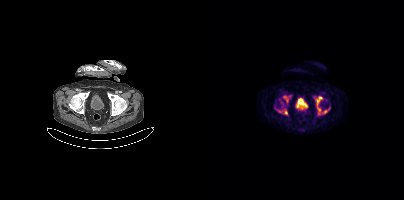
- Two-panel axial: CT | PSMA PET, 18F-PSMA tracer
- acquired on Siemens Biograph mCT Flow 20
- slice position z = -244 mm
- PET matrix 200×200, 4.1 mm in-plane voxel size
Findings: Coordinates are pixels of the whole 404×200 image, on the PET (right) panel. PSMA-avid tumor lesion bounding boxes (x0, y0)-(x1, y1): (316, 96)-(322, 114) / (282, 95)-(291, 104) / (284, 110)-(287, 114) / (323, 110)-(327, 113). Small PSMA-avid focus (2 to 4 PET voxels across) near (center x, center y): (280, 111).